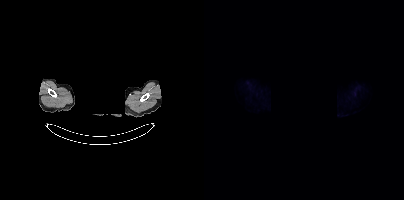
- the face region was removed for patient privacy by blanking a rectangle over the head
- Two-panel axial: CT | PSMA PET, [18F]PSMA-1007 tracer
- acquired on Siemens Biograph mCT Flow 20
- slice position z = -301 mm
- PET matrix 200×200, 4.1 mm in-plane voxel size
Findings: No PSMA-avid tumor lesions on this slice.